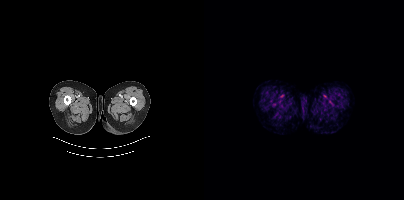
No tumor lesions annotated on this slice. Left: CT. Right: PSMA PET, same axial level, 18F-PSMA tracer. Slice position z = -208 mm.